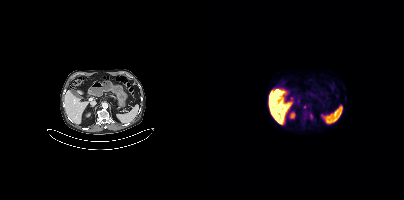
modality: PSMA PET/CT | tracer: 18F | view: axial | PET matrix: 200×200
Coordinates are pixels of the whole 404×200 image, on the PET (right) panel. (showing 3 of 4 foci) Small PSMA-avid foci (2 to 4 PET voxels across) near (center x, center y): (305, 112); (304, 107); (311, 116).